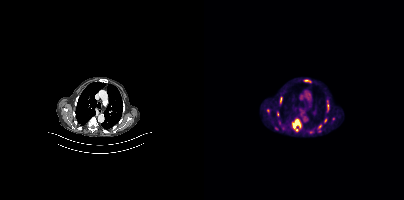
{"modality":"PSMA PET/CT","view":"axial","tracer":"[18F]PSMA-1007","image_size":[404,200],"boxes_on":"pet_panel","coord_format":"x0,y0,x1,y1","partial":true,"lesion_bboxes":[[292,119,301,129],[327,104,328,110],[277,111,279,116]],"small_foci_centers":[[311,131],[268,110],[276,128],[284,127],[280,102]]}